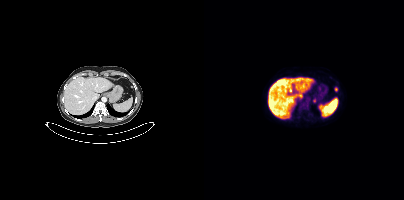
Two-panel axial: CT | PSMA PET, 18F-PSMA tracer. Acquired on Siemens Biograph mCT Flow 20.
Coordinates are pixels of the whole 404×200 image, on the PET (right) panel. PSMA-avid tumor lesion bounding boxes:
| # | x0 | y0 | x1 | y1 |
|---|---|---|---|---|
| 1 | 335 | 87 | 337 | 91 |
Small PSMA-avid focus (2 to 4 PET voxels across) near (center x, center y): (314, 100).